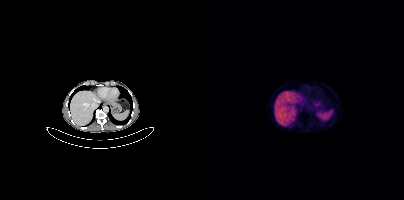
{"modality":"PSMA PET/CT","view":"axial","tracer":"68Ga","image_size":[404,200],"boxes_on":"pet_panel","coord_format":"x0,y0,x1,y1","psma_avid_lesions":false}